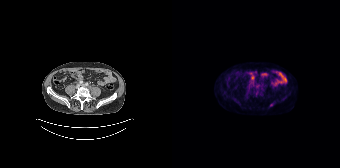
Coordinates are pixels of the whole 340×168 image, on the PET (right) panel. (showing 1 of 2 foci) Small PSMA-avid focus (2 to 4 PET voxels across) near (center x, center y): (271, 104).